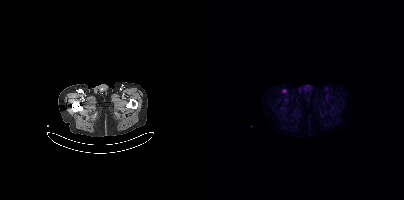
Coordinates are pixels of the whole 404×200 image, on the PET (right) panel. Small PSMA-avid focus (2 to 4 PET voxels across) near (center x, center y): (284, 90).